modality: PSMA PET/CT | tracer: 18F-PSMA | view: axial | PET matrix: 200×200
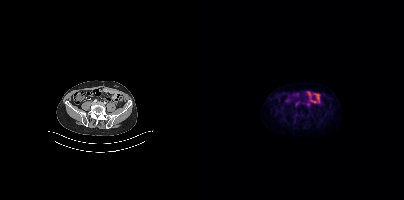
No tumor lesions annotated on this slice.